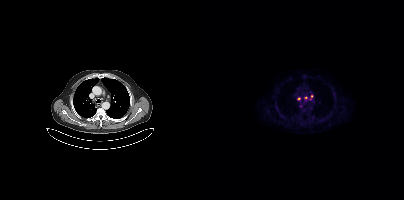
{"image_size":[404,200],"boxes_on":"pet_panel","coord_format":"x0,y0,x1,y1","lesion_bboxes":[[309,96,312,100]],"small_foci_centers":[[298,98],[305,97]],"modality":"PSMA PET/CT","view":"axial","tracer":"[18F]PSMA-1007"}